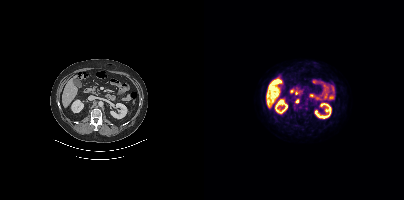
Left: CT. Right: PSMA PET, same axial level, 18F tracer. Acquired on Siemens Biograph mCT Flow 20. Slice 213 of 435. Coordinates are pixels of the whole 404×200 image, on the PET (right) panel. Small PSMA-avid foci (2 to 4 PET voxels across) near (center x, center y): (297, 100) / (300, 106) / (306, 108).